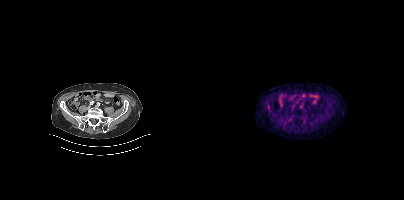
Two-panel axial: CT | PSMA PET, 18F tracer. Acquired on Siemens Biograph mCT Flow 20. This slice has no annotated PSMA-avid lesion.